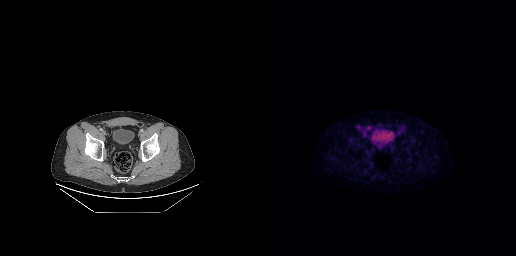
- Left: CT. Right: PSMA PET, same axial level, 18F tracer
- acquired on GE Discovery 690
Findings: Coordinates are pixels of the whole 516×256 image, on the PET (right) panel. PSMA-avid tumor lesion bounding boxes (x0, y0)-(x1, y1): (356, 125)-(360, 129); (366, 126)-(370, 129). Small PSMA-avid focus (2 to 4 PET voxels across) near (center x, center y): (399, 132).